- Left: CT. Right: PSMA PET, same axial level, 18F-PSMA tracer
- acquired on Siemens Biograph mCT Flow 20
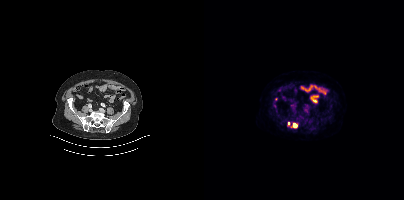
Findings: Coordinates are pixels of the whole 404×200 image, on the PET (right) panel. (showing 2 of 3 foci) PSMA-avid tumor lesion bounding box (x1, y1, x2, y2): x1=293 y1=123 x2=297 y2=127. Small PSMA-avid focus (2 to 4 PET voxels across) near (center x, center y): (288, 123).